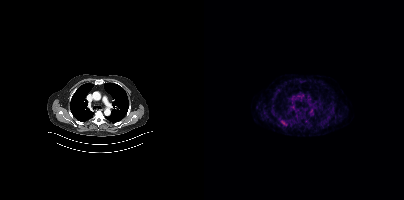
{"modality":"PSMA PET/CT","view":"axial","tracer":"18F","image_size":[404,200],"boxes_on":"pet_panel","coord_format":"x0,y0,x1,y1","lesion_bboxes":[[282,121,287,125]]}